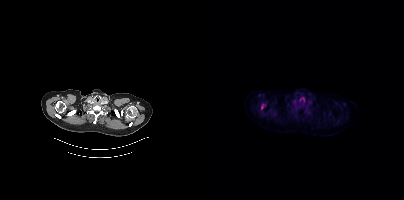
Coordinates are pixels of the whole 404×200 image, on the PET (right) panel. Small PSMA-avid focus (2 to 4 PET voxels across) near (center x, center y): (261, 106).